modality: PSMA PET/CT | tracer: [68Ga]Ga-PSMA-11 | view: axial | PET matrix: 200×200
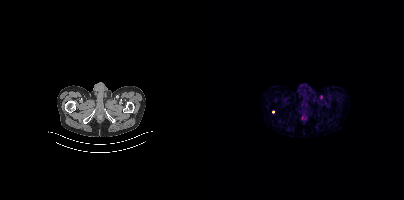
Only PSMA-avid lesion pieces thinner than 2 PET voxels on this slice (not listed).